Left: CT. Right: PSMA PET, same axial level, 18F-PSMA tracer. Acquired on Siemens Biograph mCT Flow 20. PET matrix 200×200, 4.1 mm in-plane voxel size.
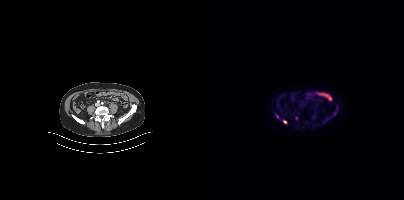
Coordinates are pixels of the whole 404×200 image, on the PET (right) panel. PSMA-avid tumor lesion bounding boxes:
| # | x0 | y0 | x1 | y1 |
|---|---|---|---|---|
| 1 | 276 | 114 | 278 | 118 |
Small PSMA-avid foci (2 to 4 PET voxels across) near (center x, center y): (284, 121); (296, 118); (334, 113).